Paired axial CT (left) and PSMA PET (right), 18F tracer. PET matrix 256×256, 2.7 mm in-plane voxel size.
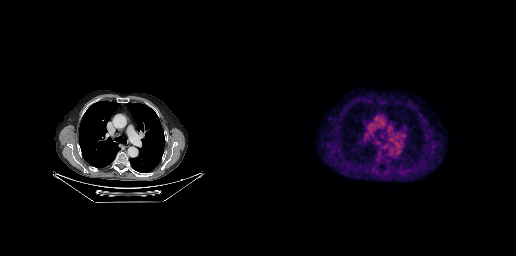
No PSMA-avid tumor lesions on this slice.